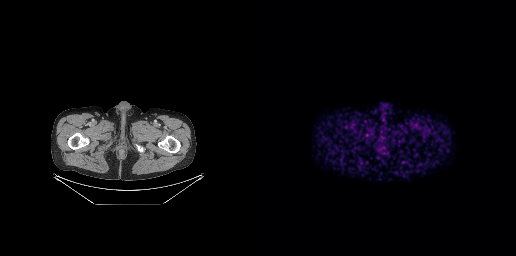
No tumor lesions annotated on this slice.